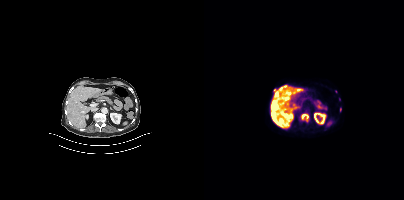
Two-panel axial: CT | PSMA PET, 18F-PSMA tracer. Acquired on Siemens Biograph mCT Flow 20. Slice position z = -592 mm. PET matrix 200×200, 4.1 mm in-plane voxel size.
Coordinates are pixels of the whole 404×200 image, on the PET (right) panel. PSMA-avid tumor lesion bounding boxes (partial; 2 more foci not listed):
| # | x0 | y0 | x1 | y1 |
|---|---|---|---|---|
| 1 | 274 | 89 | 279 | 96 |
| 2 | 286 | 87 | 291 | 94 |
| 3 | 302 | 114 | 308 | 118 |
Small PSMA-avid focus (2 to 4 PET voxels across) near (center x, center y): (300, 89).